Technique: Left: CT. Right: PSMA PET, same axial level, [18F]PSMA-1007 tracer. acquired on GE Discovery 690. PET matrix 256×256, 2.7 mm in-plane voxel size.
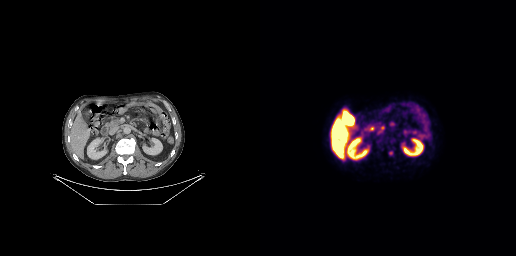
Findings: Coordinates are pixels of the whole 516×256 image, on the PET (right) panel. Small PSMA-avid foci (2 to 4 PET voxels across) near (center x, center y): (382, 128) | (390, 152).